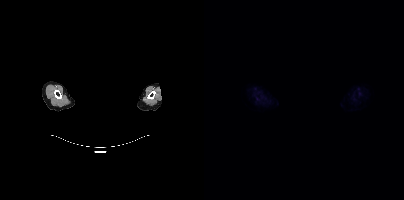
Technique: Paired axial CT (left) and PSMA PET (right), 18F-PSMA tracer. slice position z = -183 mm.
Note: A rectangle over the head was blacked out to remove identifiable facial features.
Findings: This slice has no annotated PSMA-avid lesion.